- Paired axial CT (left) and PSMA PET (right), [18F]PSMA-1007 tracer
- acquired on Siemens Biograph mCT Flow 20
- slice position z = 56 mm
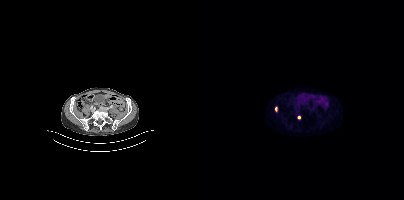
Findings: Coordinates are pixels of the whole 404×200 image, on the PET (right) panel. PSMA-avid tumor lesion bounding box (x0,y0,x1,y1): [275,107,277,111]. Small PSMA-avid focus (2 to 4 PET voxels across) near (center x, center y): (299, 117).